modality: PSMA PET/CT | tracer: 18F | view: axial | PET matrix: 256×256
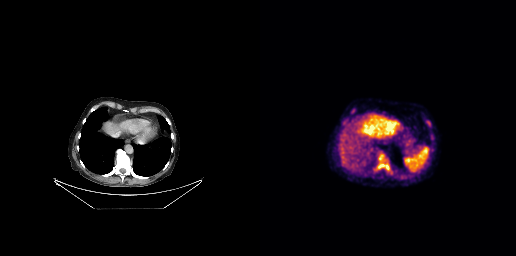
Coordinates are pixels of the whole 516×256 image, on the PET (right) panel. PSMA-avid tumor lesion bounding boxes (x0,y0,x1,y1): [378,163,389,169]; [426,120,430,126]; [379,155,383,160]. Small PSMA-avid focus (2 to 4 PET voxels across) near (center x, center y): (432, 136).